Technique: Left: CT. Right: PSMA PET, same axial level, 18F tracer. slice 326 of 401. PET matrix 200×200, 4.1 mm in-plane voxel size.
Note: De-identified by setting a box covering the face to black before release.
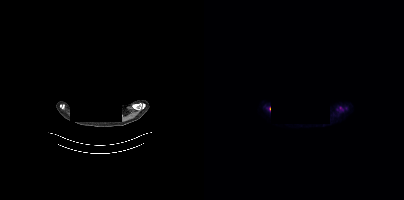
Findings: Coordinates are pixels of the whole 404×200 image, on the PET (right) panel. (showing 1 of 2 foci) Small PSMA-avid focus (2 to 4 PET voxels across) near (center x, center y): (340, 107).